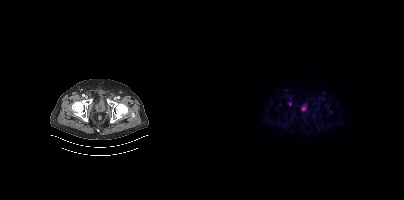
Technique: Paired axial CT (left) and PSMA PET (right), 18F tracer. slice position z = -1595 mm. PET matrix 200×200, 4.1 mm in-plane voxel size.
Findings: Only PSMA-avid lesion pieces thinner than 2 PET voxels on this slice (not listed).